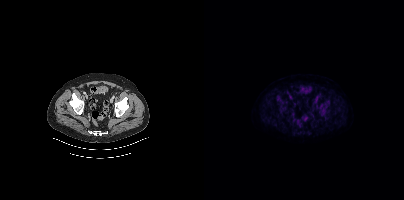
Coordinates are pixels of the whole 404×200 image, on the PET (right) panel. PSMA-avid tumor lesion bounding boxes (x1, y1, x2, y2): x1=319 y1=108 x2=327 y2=115; x1=325 y1=101 x2=329 y2=105; x1=276 y1=95 x2=280 y2=99; x1=317 y1=103 x2=321 y2=107. Small PSMA-avid foci (2 to 4 PET voxels across) near (center x, center y): (308, 132); (284, 108).